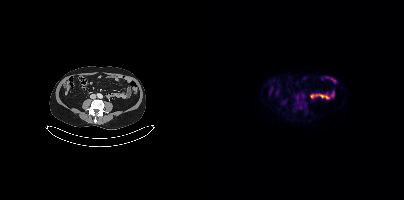
{"modality":"PSMA PET/CT","view":"axial","tracer":"[18F]PSMA-1007","image_size":[404,200],"boxes_on":"pet_panel","coord_format":"x0,y0,x1,y1","psma_avid_lesions":false}